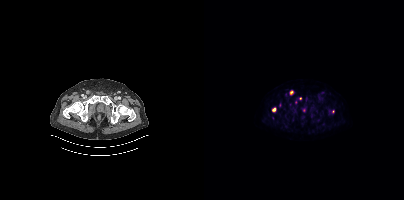
Coordinates are pixels of the whole 404×200 image, on the PET (right) panel. (showing 4 of 5 foci) PSMA-avid tumor lesion bounding box (x0,y0,x1,y1): [290,90,293,94]. Small PSMA-avid foci (2 to 4 PET voxels across) near (center x, center y): (273, 109) (333, 111) (300, 98).